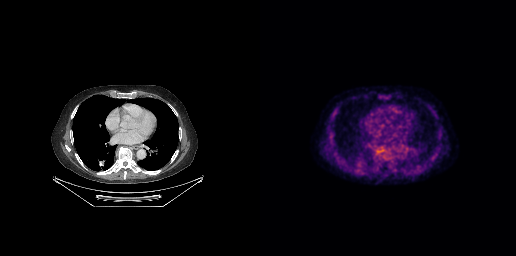
No PSMA-avid tumor lesions on this slice. Paired axial CT (left) and PSMA PET (right), [18F]PSMA-1007 tracer. Acquired on GE Discovery 690. Slice 280 of 371.